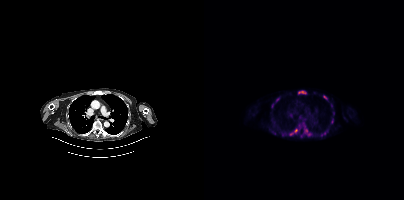
modality: PSMA PET/CT | tracer: [18F]PSMA-1007 | view: axial
Coordinates are pixels of the whole 404×200 image, on the PET (right) panel. (showing 10 of 12 foci) PSMA-avid tumor lesion bounding boxes (x0, y0)-(x1, y1): (289, 129)-(297, 135) | (305, 129)-(312, 136) | (320, 131)-(326, 136) | (299, 91)-(305, 93) | (323, 95)-(327, 99) | (271, 131)-(275, 134). Small PSMA-avid foci (2 to 4 PET voxels across) near (center x, center y): (277, 99) | (283, 134) | (272, 105) | (299, 117).